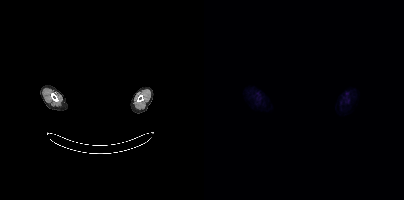
modality: PSMA PET/CT | tracer: [18F]PSMA-1007 | view: axial | deidentification: facial region redacted
This slice has no annotated PSMA-avid lesion.